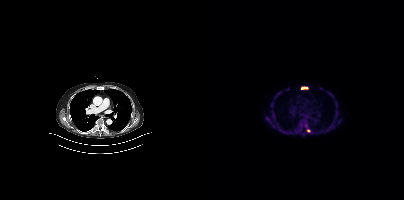
{"modality":"PSMA PET/CT","view":"axial","tracer":"18F","image_size":[404,200],"boxes_on":"pet_panel","coord_format":"x0,y0,x1,y1","lesion_bboxes":[[301,87,308,89],[271,113,274,119],[304,123,307,127]],"small_foci_centers":[[308,130]]}